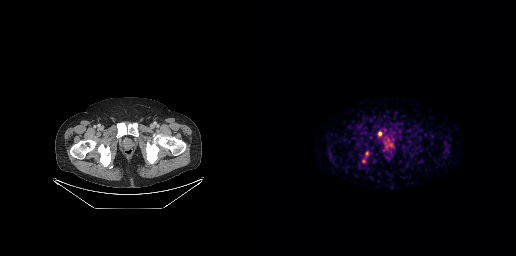
Paired axial CT (left) and PSMA PET (right), [68Ga]Ga-PSMA-11 tracer. Acquired on GE Discovery 690. PET matrix 256×256, 2.7 mm in-plane voxel size. Coordinates are pixels of the whole 516×256 image, on the PET (right) panel. Small PSMA-avid foci (2 to 4 PET voxels across) near (center x, center y): (379, 133); (367, 153); (363, 161).